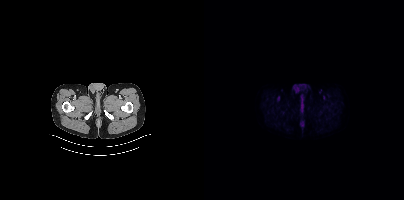
Two-panel axial: CT | PSMA PET, [18F]PSMA-1007 tracer. Acquired on Siemens Biograph mCT Flow 20. Negative for PSMA-avid disease on this slice.